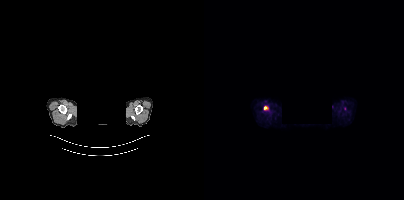
Findings: Coordinates are pixels of the whole 404×200 image, on the PET (right) panel. PSMA-avid tumor lesion bounding box (x1, y1, x2, y2): x1=263 y1=106 x2=268 y2=110.
- the face region was removed for patient privacy by blanking a rectangle over the head
- Left: CT. Right: PSMA PET, same axial level, [18F]PSMA-1007 tracer
- acquired on Siemens Biograph mCT Flow 20
- slice 363 of 405
- PET matrix 200×200, 4.1 mm in-plane voxel size